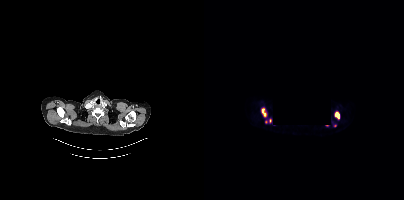
Paired axial CT (left) and PSMA PET (right), 18F-PSMA tracer. Slice 316 of 367. Some pixels were blanked for anonymization. Coordinates are pixels of the whole 404×200 image, on the PET (right) panel. (showing 2 of 4 foci) PSMA-avid tumor lesion bounding boxes (x1, y1, x2, y2): x1=335 y1=112 x2=339 y2=118 | x1=262 y1=108 x2=266 y2=116.